Paired axial CT (left) and PSMA PET (right), 18F-PSMA tracer.
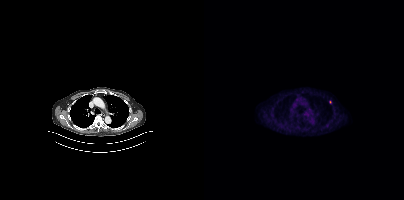
Coordinates are pixels of the whole 404×200 image, on the PET (right) panel. Small PSMA-avid foci (2 to 4 PET voxels across) near (center x, center y): (330, 102) | (327, 124).